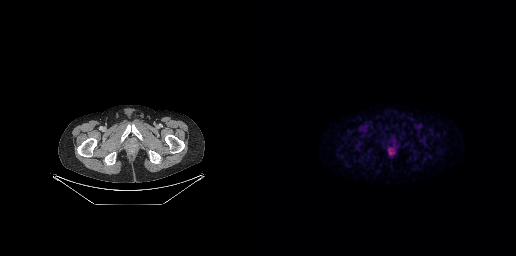
No PSMA-avid tumor lesions on this slice.
modality: PSMA PET/CT | tracer: [18F]PSMA-1007 | view: axial | PET matrix: 256×256